modality: PSMA PET/CT | tracer: [18F]PSMA-1007 | view: axial | PET matrix: 200×200
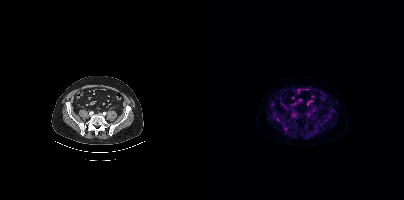
Negative for PSMA-avid disease on this slice.